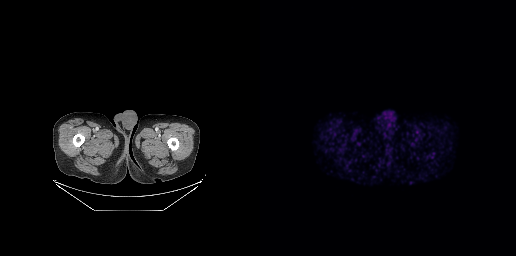
No PSMA-avid tumor lesions on this slice.